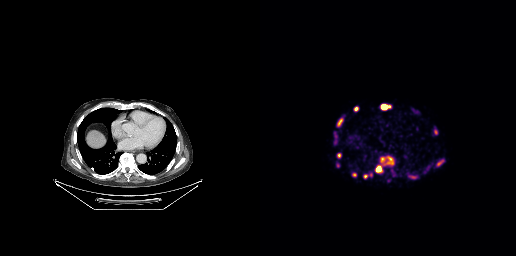
Findings: Coordinates are pixels of the whole 516×256 image, on the PET (right) panel. (showing 11 of 12 foci) PSMA-avid tumor lesion bounding boxes (x1, y1, x2, y2): x1=436 y1=159 x2=444 y2=166 | x1=363 y1=173 x2=372 y2=178 | x1=382 y1=105 x2=387 y2=109 | x1=389 y1=158 x2=393 y2=163 | x1=354 y1=107 x2=358 y2=111 | x1=338 y1=119 x2=342 y2=125 | x1=434 y1=129 x2=437 y2=134 | x1=337 y1=153 x2=340 y2=157. Small PSMA-avid foci (2 to 4 PET voxels across) near (center x, center y): (378, 168) | (382, 159) | (338, 165).
- Two-panel axial: CT | PSMA PET, [68Ga]Ga-PSMA-11 tracer
- acquired on GE Discovery 690
- slice 183 of 263